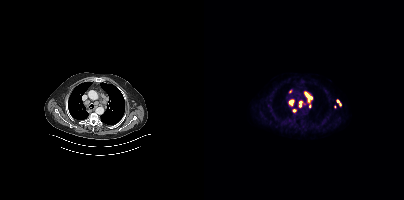
- Left: CT. Right: PSMA PET, same axial level, 18F tracer
Findings: Coordinates are pixels of the whole 404×200 image, on the PET (right) panel. (showing 6 of 7 foci) PSMA-avid tumor lesion bounding boxes (x1, y1, x2, y2): x1=304 y1=91 x2=312 y2=107; x1=288 y1=99 x2=294 y2=105; x1=299 y1=100 x2=302 y2=107; x1=337 y1=100 x2=341 y2=105; x1=292 y1=109 x2=296 y2=112. Small PSMA-avid focus (2 to 4 PET voxels across) near (center x, center y): (290, 91).